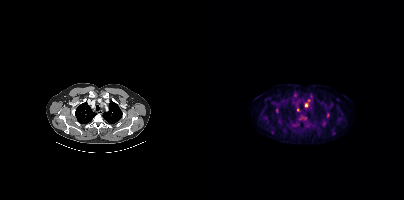
Coordinates are pixels of the whole 404×200 image, on the PET (right) panel. PSMA-avid tumor lesion bounding box (x0, y0)-(x1, y1): (305, 103)-(308, 107). Small PSMA-avid foci (2 to 4 PET voxels across) near (center x, center y): (328, 114) | (297, 109) | (308, 100) | (276, 109).
modality: PSMA PET/CT | tracer: 18F | view: axial | PET matrix: 200×200